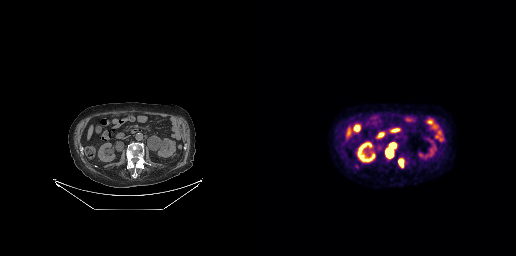
Findings: Coordinates are pixels of the whole 516×256 image, on the PET (right) panel. PSMA-avid tumor lesion bounding boxes (x0,y0,x1,y1): [385,142,396,159] [398,158,404,168].
Technique: Two-panel axial: CT | PSMA PET, 18F tracer.